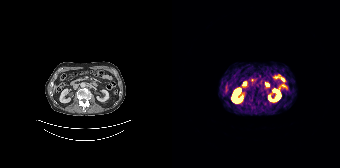
{"modality":"PSMA PET/CT","view":"axial","tracer":"68Ga","image_size":[340,168],"boxes_on":"pet_panel","coord_format":"x0,y0,x1,y1","psma_avid_lesions":false}